Paired axial CT (left) and PSMA PET (right), 18F tracer. Slice position z = -560 mm. PET matrix 200×200, 4.1 mm in-plane voxel size.
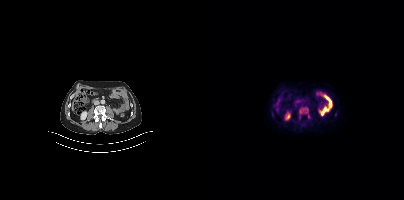
Coordinates are pixels of the whole 404×200 image, on the PET (right) panel. PSMA-avid tumor lesion bounding boxes (partial; 1 more focus not listed):
| # | x0 | y0 | x1 | y1 |
|---|---|---|---|---|
| 1 | 303 | 108 | 307 | 110 |
Small PSMA-avid foci (2 to 4 PET voxels across) near (center x, center y): (301, 111); (308, 116).